An anonymization step blacked out a rectangle over the head in this scan.
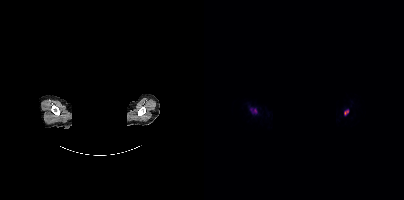
Coordinates are pixels of the whole 404×200 image, on the PET (right) panel. PSMA-avid tumor lesion bounding boxes (x0,y0,x1,y1): [250,108,257,113]; [344,110,348,115].